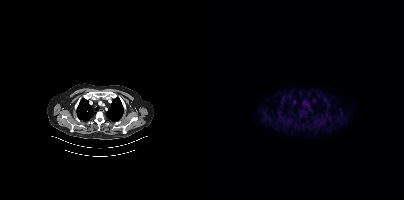
modality: PSMA PET/CT | tracer: [18F]PSMA-1007 | view: axial | PET matrix: 200×200
No PSMA-avid tumor lesions on this slice.